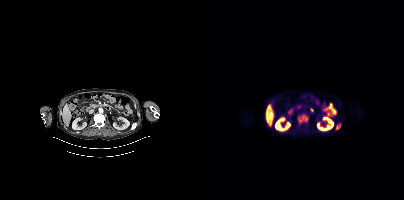
- Left: CT. Right: PSMA PET, same axial level, 18F-PSMA tracer
- acquired on Siemens Biograph mCT Flow 20
- slice 198 of 415
- PET matrix 200×200, 4.1 mm in-plane voxel size
Findings: Coordinates are pixels of the whole 404×200 image, on the PET (right) panel. PSMA-avid tumor lesion bounding boxes (x0, y0)-(x1, y1): (298, 114)-(308, 123) / (335, 123)-(341, 130).